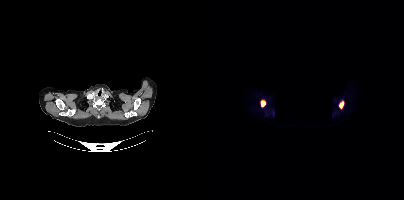
Coordinates are pixels of the whole 404×200 image, on the PET (right) panel. PSMA-avid tumor lesion bounding boxes (x1, y1, x2, y2): x1=260 y1=100 x2=265 y2=107; x1=339 y1=101 x2=344 y2=108.
modality: PSMA PET/CT | tracer: [18F]PSMA-1007 | view: axial | deidentification: region blacked out before release